- Two-panel axial: CT | PSMA PET, 18F tracer
- slice position z = -380 mm
- PET matrix 200×200, 4.1 mm in-plane voxel size
- face de-identified by blanking a block of the head
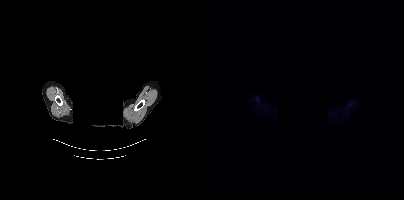
Findings: This slice has no annotated PSMA-avid lesion.